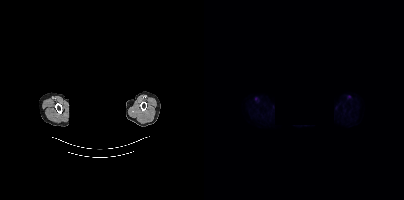
Findings: This slice has no annotated PSMA-avid lesion.
Technique: Paired axial CT (left) and PSMA PET (right), 18F tracer. acquired on Siemens Biograph mCT Flow 20.
Note: De-identified by setting a box covering the face to black before release.